modality: PSMA PET/CT | tracer: 18F-PSMA | view: axial | PET matrix: 200×200 | de-identification: head region blacked out before release
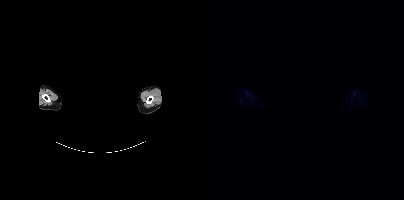
No PSMA-avid tumor lesions on this slice.